Left: CT. Right: PSMA PET, same axial level, 18F-PSMA tracer.
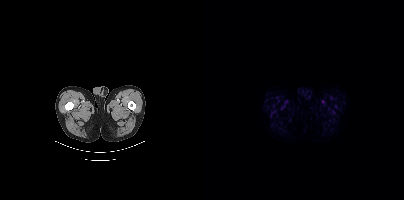
Negative for PSMA-avid disease on this slice.